modality: PSMA PET/CT | tracer: 68Ga | view: axial
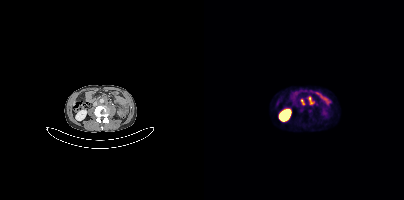
Coordinates are pixels of the whole 404×200 image, on the PET (right) panel. PSMA-avid tumor lesion bounding boxes (x0,y0,x1,y1): [308,97,313,104], [301,99,304,104].